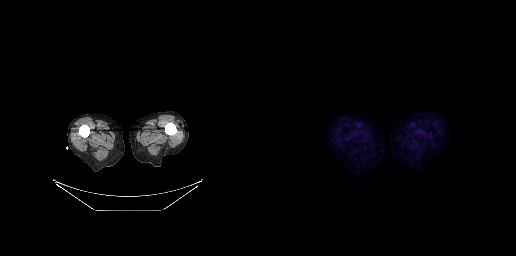
- Left: CT. Right: PSMA PET, same axial level, 18F-PSMA tracer
- slice position z = -794 mm
- PET matrix 256×256, 2.7 mm in-plane voxel size
Findings: No PSMA-avid tumor lesions on this slice.